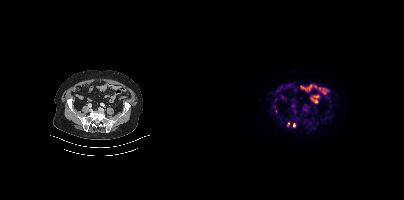
Coordinates are pixels of the whole 404×200 image, on the PET (right) panel. (showing 1 of 3 foci) Small PSMA-avid focus (2 to 4 PET voxels across) near (center x, center y): (294, 124). Paired axial CT (left) and PSMA PET (right), [18F]PSMA-1007 tracer. Acquired on Siemens Biograph mCT Flow 20. PET matrix 200×200, 4.1 mm in-plane voxel size.